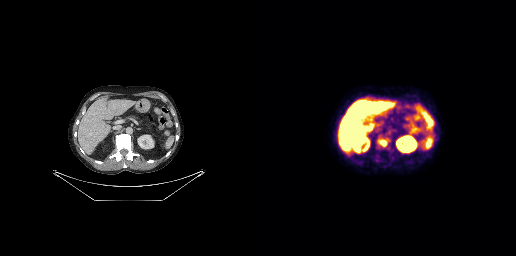
Left: CT. Right: PSMA PET, same axial level, [18F]PSMA-1007 tracer. Slice 163 of 299. PET matrix 256×256, 2.7 mm in-plane voxel size.
Coordinates are pixels of the whole 516×256 image, on the PET (right) panel. PSMA-avid tumor lesion bounding boxes:
| # | x0 | y0 | x1 | y1 |
|---|---|---|---|---|
| 1 | 380 | 140 | 386 | 145 |